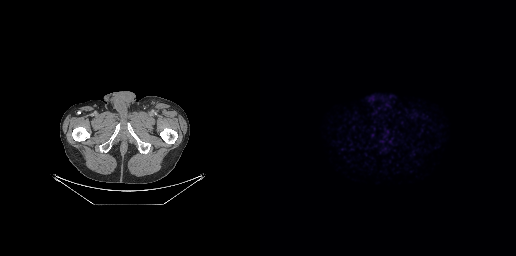
Left: CT. Right: PSMA PET, same axial level, 18F tracer. PET matrix 256×256, 2.7 mm in-plane voxel size. No PSMA-avid tumor lesions on this slice.